Paired axial CT (left) and PSMA PET (right), [68Ga]Ga-PSMA-11 tracer. Slice position z = -851 mm.
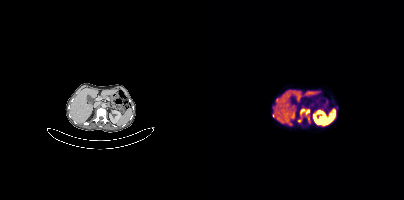
Coordinates are pixels of the whole 404×200 image, on the PET (right) panel. (showing 3 of 4 foci) PSMA-avid tumor lesion bounding box (x1, y1, x2, y2): x1=298 y1=109 x2=309 y2=122. Small PSMA-avid foci (2 to 4 PET voxels across) near (center x, center y): (308, 118); (273, 115).